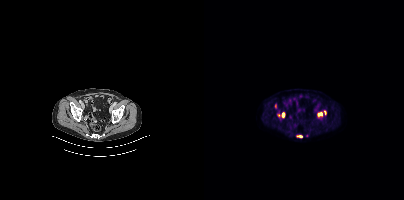
Coordinates are pixels of the whole 404×200 image, on the PET (right) panel. (showing 5 of 6 foci) PSMA-avid tumor lesion bounding boxes (x0, y0)-(x1, y1): (317, 112)-(322, 116); (296, 135)-(302, 137); (282, 112)-(284, 117); (324, 110)-(326, 114). Small PSMA-avid focus (2 to 4 PET voxels across) near (center x, center y): (278, 115).